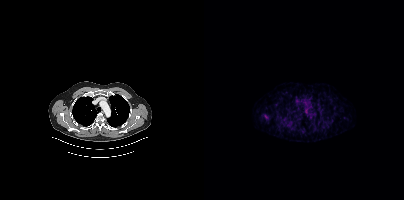
modality: PSMA PET/CT | tracer: 68Ga-PSMA | view: axial | PET matrix: 200×200
Coordinates are pixels of the whole 404×200 image, on the PET (right) panel. Small PSMA-avid focus (2 to 4 PET voxels across) near (center x, center y): (265, 116).